Paired axial CT (left) and PSMA PET (right), 68Ga-PSMA tracer.
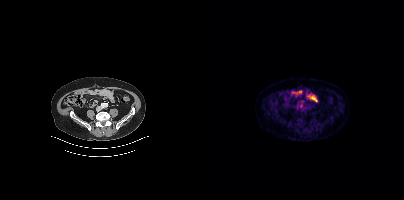
Coordinates are pixels of the whole 404×200 image, on the PET (right) panel. Small PSMA-avid focus (2 to 4 PET voxels across) near (center x, center y): (301, 106).